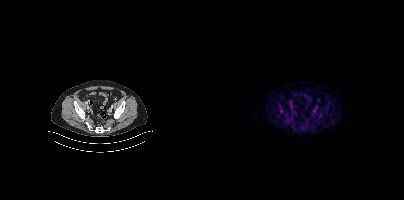
modality: PSMA PET/CT | tracer: [18F]PSMA-1007 | view: axial
Coordinates are pixels of the whole 404×200 image, on the PET (right) panel. Small PSMA-avid foci (2 to 4 PET voxels across) near (center x, center y): (291, 104), (281, 110).